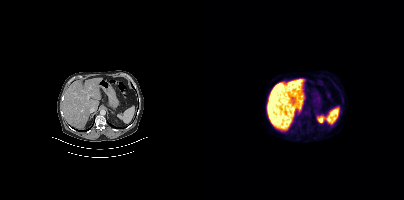
No tumor lesions annotated on this slice.